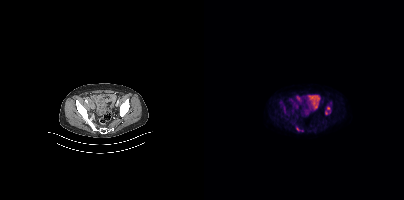
modality: PSMA PET/CT | tracer: 18F | view: axial | PET matrix: 200×200
Coordinates are pixels of the whole 404×200 image, on the PET (right) panel. (showing 4 of 5 foci) PSMA-avid tumor lesion bounding box (x0, y0)-(x1, y1): (284, 107)-(285, 112). Small PSMA-avid foci (2 to 4 PET voxels across) near (center x, center y): (328, 108); (297, 128); (326, 113).